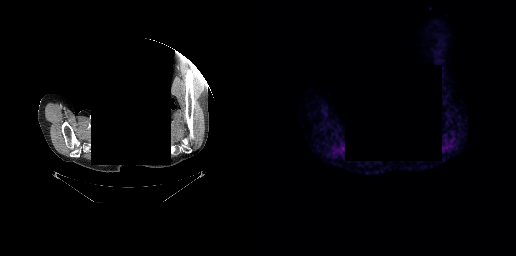
Negative for PSMA-avid disease on this slice.
modality: PSMA PET/CT | tracer: 18F-PSMA | view: axial | redaction: facial region redacted